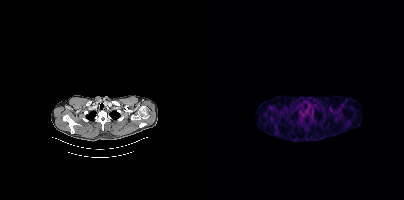
- Left: CT. Right: PSMA PET, same axial level, 18F tracer
Findings: Negative for PSMA-avid disease on this slice.